Left: CT. Right: PSMA PET, same axial level, [68Ga]Ga-PSMA-11 tracer.
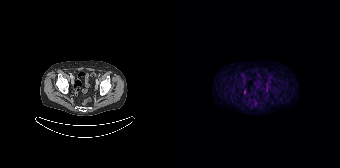
Coordinates are pixels of the whole 340×168 image, on the PET (right) panel. Small PSMA-avid focus (2 to 4 PET voxels across) near (center x, center y): (244, 92).